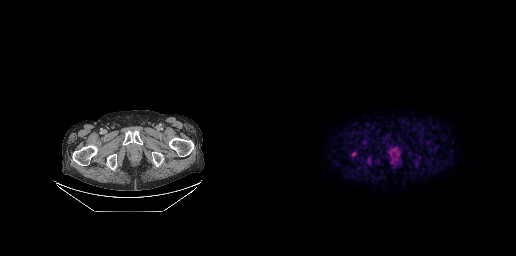
{"modality":"PSMA PET/CT","view":"axial","tracer":"18F-PSMA","image_size":[516,256],"boxes_on":"pet_panel","coord_format":"x0,y0,x1,y1","lesion_bboxes":[[368,158,370,163]]}